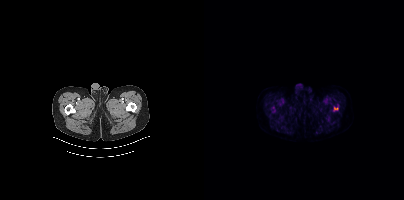
Two-panel axial: CT | PSMA PET, 18F-PSMA tracer. Coordinates are pixels of the whole 404×200 image, on the PET (right) panel. Small PSMA-avid focus (2 to 4 PET voxels across) near (center x, center y): (335, 108).